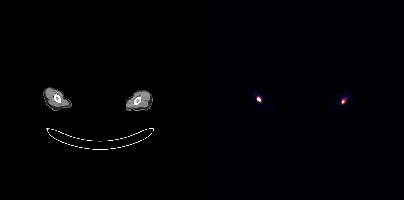
Coordinates are pixels of the whole 404×200 image, on the PET (right) panel. PSMA-avid tumor lesion bounding box (x0,y0,x1,y1): [257,97,260,101]. Small PSMA-avid focus (2 to 4 PET voxels across) near (center x, center y): (343, 101).
de-identification: face masked with black rectangle | modality: PSMA PET/CT | tracer: 68Ga | view: axial | PET matrix: 200×200